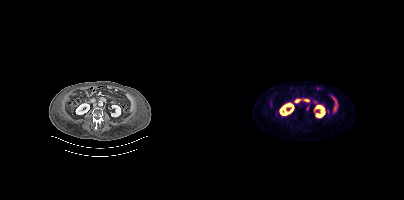
{"modality":"PSMA PET/CT","view":"axial","tracer":"[18F]PSMA-1007","image_size":[404,200],"boxes_on":"pet_panel","coord_format":"x0,y0,x1,y1","partial":true,"lesion_bboxes":[],"small_foci_centers":[[307,107]]}